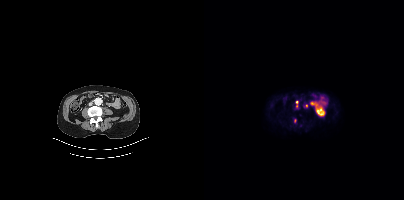
Paired axial CT (left) and PSMA PET (right), 68Ga tracer. Acquired on Siemens Biograph mCT Flow 20. Slice position z = -1358 mm. PET matrix 200×200, 4.1 mm in-plane voxel size. Coordinates are pixels of the whole 404×200 image, on the PET (right) panel. (showing 3 of 4 foci) Small PSMA-avid foci (2 to 4 PET voxels across) near (center x, center y): (305, 105) | (296, 102) | (296, 105).